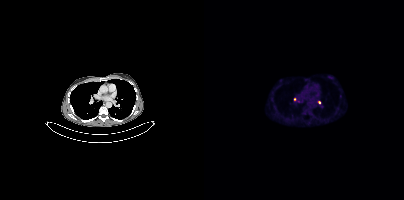
Coordinates are pixels of the whole 404×200 image, on the PET (right) panel. Small PSMA-avid foci (2 to 4 PET voxels across) near (center x, center y): (340, 96) | (319, 102) | (294, 98).